modality: PSMA PET/CT | tracer: 18F | view: axial | de-identification: face masked with black rectangle
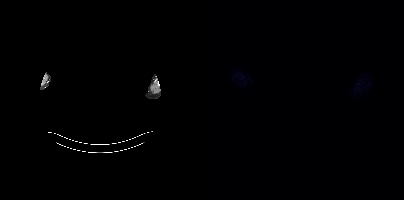
Negative for PSMA-avid disease on this slice.